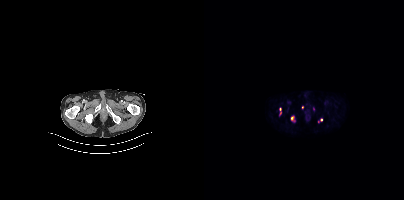
Coordinates are pixels of the whole 404×200 image, on the PET (right) panel. (showing 4 of 5 foci) PSMA-avid tumor lesion bounding box (x0, y0)-(x1, y1): (318, 119)-(322, 122). Small PSMA-avid foci (2 to 4 PET voxels across) near (center x, center y): (292, 118); (280, 109); (280, 112).